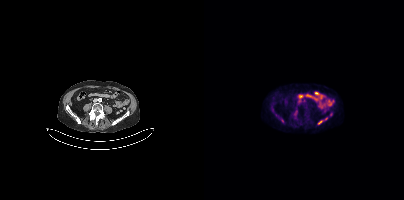
{"modality":"PSMA PET/CT","view":"axial","tracer":"[18F]PSMA-1007","image_size":[404,200],"boxes_on":"pet_panel","coord_format":"x0,y0,x1,y1","partial":true,"lesion_bboxes":[]}